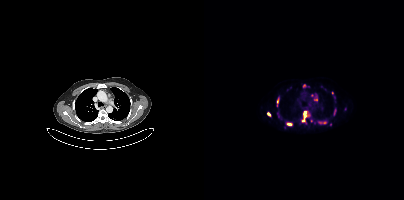
Coordinates are pixels of the whole 404×200 image, on the PET (right) panel. (showing 9 of 14 foci) PSMA-avid tumor lesion bounding boxes (x1, y1, x2, y2): x1=302 y1=111 x2=310 y2=123 / x1=318 y1=121 x2=326 y2=123 / x1=287 y1=123 x2=292 y2=125 / x1=334 y1=109 x2=336 y2=115 / x1=277 y1=99 x2=279 y2=106 / x1=267 y1=112 x2=270 y2=116 / x1=277 y1=112 x2=279 y2=116. Small PSMA-avid foci (2 to 4 PET voxels across) near (center x, center y): (304, 85) / (311, 120).